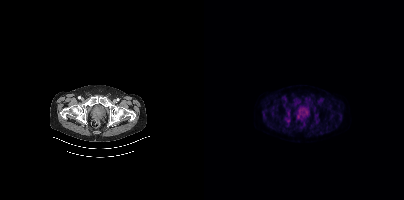
Only PSMA-avid lesion pieces thinner than 2 PET voxels on this slice (not listed). Left: CT. Right: PSMA PET, same axial level, [18F]PSMA-1007 tracer. Acquired on Siemens Biograph mCT Flow 20. Slice 75 of 409. PET matrix 200×200, 4.1 mm in-plane voxel size.